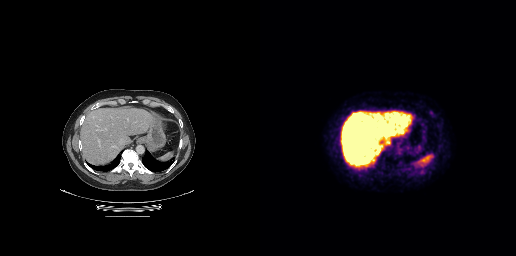
Paired axial CT (left) and PSMA PET (right), 18F tracer. Acquired on GE Discovery 690. Slice position z = -373 mm. PET matrix 256×256, 2.7 mm in-plane voxel size. Negative for PSMA-avid disease on this slice.